Two-panel axial: CT | PSMA PET, 68Ga-PSMA tracer. Acquired on Siemens Biograph 64-4R TruePoint. Slice position z = -84 mm. The face region was removed for patient privacy by blanking a rectangle over the head.
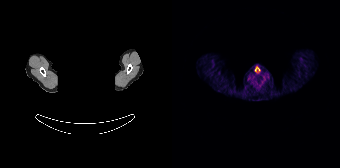
No PSMA-avid tumor lesions on this slice.